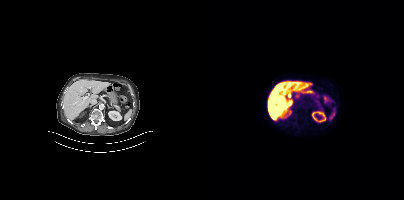
Negative for PSMA-avid disease on this slice.